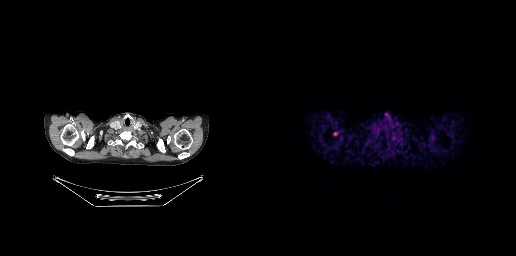
Coordinates are pixels of the whole 516×256 image, on the PET (right) panel. Small PSMA-avid focus (2 to 4 PET voxels across) near (center x, center y): (335, 133).